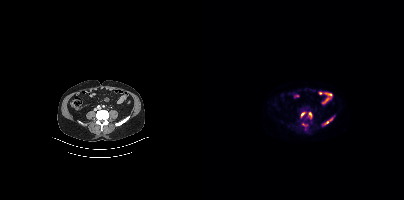
{"modality":"PSMA PET/CT","view":"axial","tracer":"18F-PSMA","image_size":[404,200],"boxes_on":"pet_panel","coord_format":"x0,y0,x1,y1","partial":true,"lesion_bboxes":[[309,112,311,116],[301,112,304,116]],"small_foci_centers":[[326,122],[331,119]]}